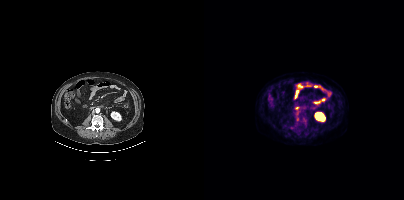
{"image_size":[404,200],"boxes_on":"pet_panel","coord_format":"x0,y0,x1,y1","lesion_bboxes":[],"small_foci_centers":[[297,119]],"modality":"PSMA PET/CT","view":"axial","tracer":"[18F]PSMA-1007"}